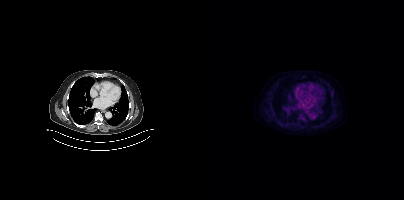
No tumor lesions annotated on this slice. Left: CT. Right: PSMA PET, same axial level, [18F]PSMA-1007 tracer. Acquired on Siemens Biograph mCT Flow 20. PET matrix 200×200, 4.1 mm in-plane voxel size.